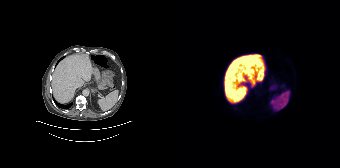
{"modality":"PSMA PET/CT","view":"axial","tracer":"18F","image_size":[340,168],"boxes_on":"pet_panel","coord_format":"x0,y0,x1,y1","psma_avid_lesions":false}